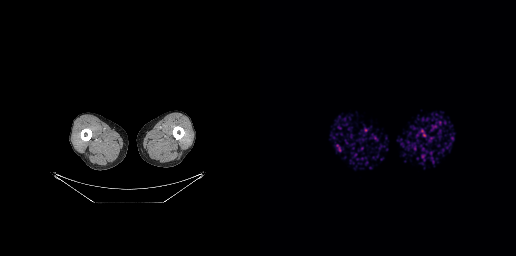
Technique: Left: CT. Right: PSMA PET, same axial level, 68Ga tracer. acquired on GE Discovery 690.
Findings: This slice has no annotated PSMA-avid lesion.